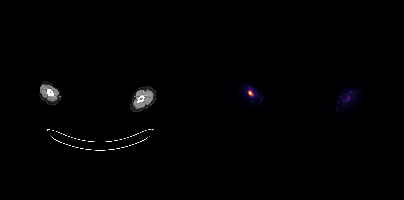
Technique: Left: CT. Right: PSMA PET, same axial level, 18F tracer. acquired on Siemens Biograph mCT Flow 20. slice 360 of 373. PET matrix 200×200, 4.1 mm in-plane voxel size.
Note: De-identified by setting a box covering the face to black before release.
Findings: Coordinates are pixels of the whole 404×200 image, on the PET (right) panel. PSMA-avid tumor lesion bounding box (x1, y1, x2, y2): x1=249 y1=91 x2=252 y2=95.